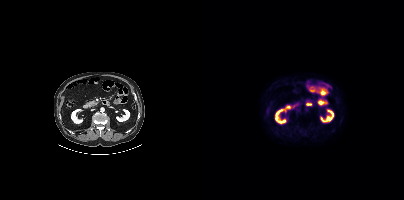
Two-panel axial: CT | PSMA PET, 18F-PSMA tracer. Acquired on Siemens Biograph mCT Flow 20. No tumor lesions annotated on this slice.